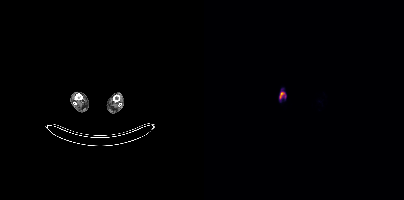
modality: PSMA PET/CT | tracer: 18F | view: axial | PET matrix: 200×200
Coordinates are pixels of the whole 404×200 image, on the PET (right) panel. PSMA-avid tumor lesion bounding box (x0,y0,x1,y1): [279,92,285,98].